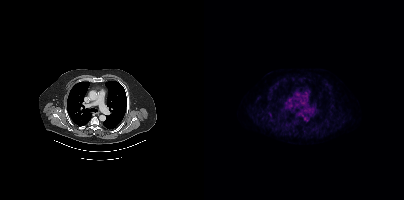
- Left: CT. Right: PSMA PET, same axial level, [18F]PSMA-1007 tracer
Findings: Coordinates are pixels of the whole 404×200 image, on the PET (right) panel. Small PSMA-avid focus (2 to 4 PET voxels across) near (center x, center y): (302, 114).